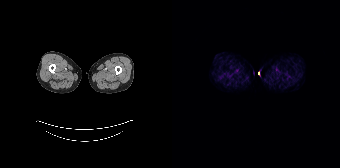
Paired axial CT (left) and PSMA PET (right), 68Ga-PSMA tracer. PET matrix 168×168, 4.1 mm in-plane voxel size. No tumor lesions annotated on this slice.